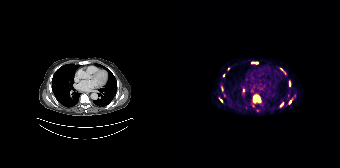
Two-panel axial: CT | PSMA PET, 68Ga-PSMA tracer. Acquired on Siemens Biograph 64-4R TruePoint. PET matrix 168×168, 4.1 mm in-plane voxel size. Coordinates are pixels of the whole 340×168 image, on the PET (right) panel. (showing 10 of 12 foci) PSMA-avid tumor lesion bounding boxes (x1, y1, x2, y2): x1=253 y1=96 x2=256 y2=102 / x1=280 y1=67 x2=286 y2=74 / x1=289 y1=99 x2=292 y2=103 / x1=243 y1=88 x2=244 y2=92. Small PSMA-avid foci (2 to 4 PET voxels across) near (center x, center y): (281, 104) / (289, 84) / (256, 62) / (223, 75) / (221, 100) / (228, 68).